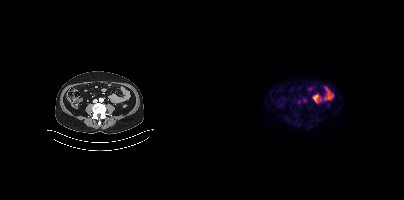
modality: PSMA PET/CT | tracer: 18F | view: axial
Negative for PSMA-avid disease on this slice.